Technique: Paired axial CT (left) and PSMA PET (right), 18F tracer. slice position z = -1136 mm. PET matrix 200×200, 4.1 mm in-plane voxel size.
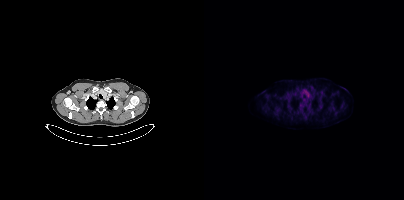
Findings: No PSMA-avid tumor lesions on this slice.